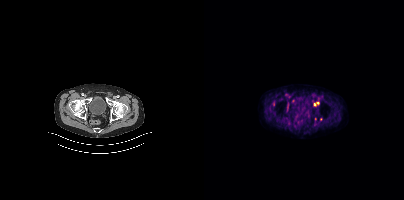
modality: PSMA PET/CT | tracer: [18F]PSMA-1007 | view: axial | PET matrix: 200×200
Coordinates are pixels of the whole 404×200 image, on the PET (right) panel. Small PSMA-avid foci (2 to 4 PET voxels across) near (center x, center y): (321, 119) / (314, 104) / (315, 119) / (317, 102).